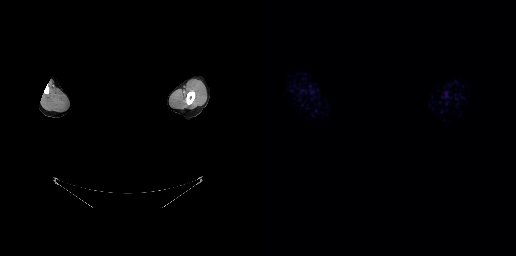
{"modality":"PSMA PET/CT","view":"axial","tracer":"[18F]PSMA-1007","image_size":[516,256],"boxes_on":"pet_panel","coord_format":"x0,y0,x1,y1","de-identification":"facial region redacted","psma_avid_lesions":false}